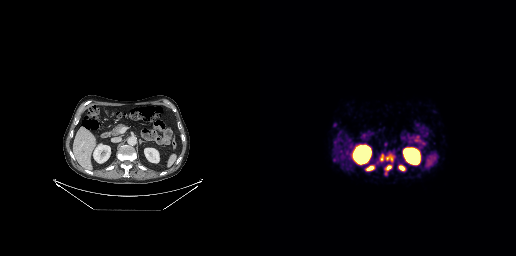
Coordinates are pixels of the whole 516×256 image, on the PET (right) panel. PSMA-avid tumor lesion bounding boxes (x0, y0)-(x1, y1): (366, 165)-(374, 170); (399, 165)-(405, 170); (386, 165)-(391, 170). Small PSMA-avid foci (2 to 4 PET voxels across) near (center x, center y): (381, 156); (385, 173).